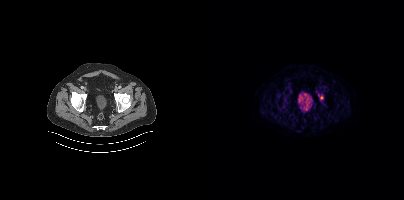
Paired axial CT (left) and PSMA PET (right), [18F]PSMA-1007 tracer. Acquired on Siemens Biograph mCT Flow 20. PET matrix 200×200, 4.1 mm in-plane voxel size. Coordinates are pixels of the whole 404×200 image, on the PET (right) panel. PSMA-avid tumor lesion bounding box (x0,y0,x1,y1): [320,95,323,99].